Technique: Paired axial CT (left) and PSMA PET (right), 18F tracer. slice position z = -338 mm.
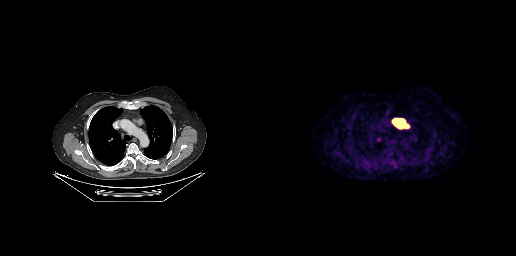
Findings: Coordinates are pixels of the whole 516×256 image, on the PET (right) panel. PSMA-avid tumor lesion bounding box (x0, y0)-(x1, y1): (392, 118)-(409, 128).